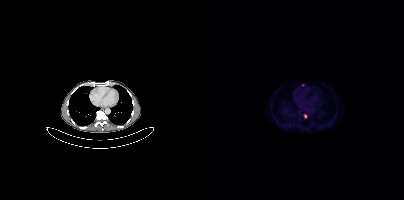
Coordinates are pixels of the whole 404×200 image, on the PET (right) panel. Small PSMA-avid focus (2 to 4 PET voxels across) near (center x, center y): (305, 116).